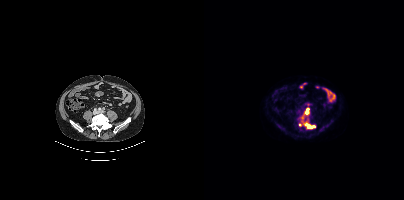
Left: CT. Right: PSMA PET, same axial level, [18F]PSMA-1007 tracer.
Coordinates are pixels of the whole 404×200 image, on the PET (right) panel. PSMA-avid tumor lesion bounding boxes:
| # | x0 | y0 | x1 | y1 |
|---|---|---|---|---|
| 1 | 303 | 122 | 315 | 128 |
| 2 | 304 | 107 | 309 | 114 |
Small PSMA-avid foci (2 to 4 PET voxels across) near (center x, center y): (300, 125); (302, 117).